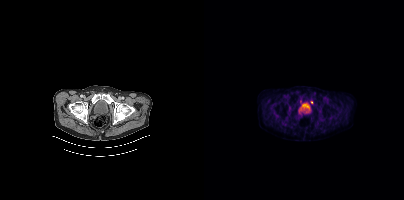
modality: PSMA PET/CT | tracer: [18F]PSMA-1007 | view: axial
Coordinates are pixels of the whole 404×200 image, on the PET (right) panel. PSMA-avid tumor lesion bounding box (x0, y0)-(x1, y1): (300, 99)-(301, 103). Small PSMA-avid focus (2 to 4 PET voxels across) near (center x, center y): (311, 102).